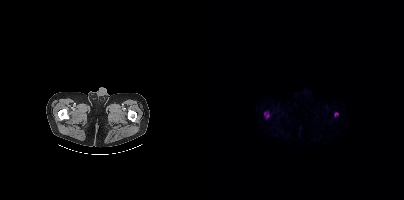
Findings: Coordinates are pixels of the whole 404×200 image, on the PET (right) panel. (showing 2 of 3 foci) PSMA-avid tumor lesion bounding boxes (x0, y0)-(x1, y1): (266, 114)-(269, 118) | (334, 113)-(338, 116).
Technique: Two-panel axial: CT | PSMA PET, 18F tracer. acquired on Siemens Biograph mCT Flow 20. slice 106 of 508.